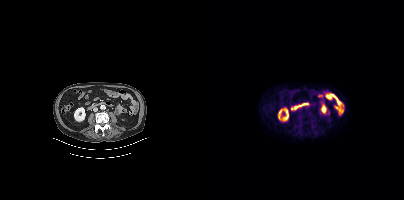
Left: CT. Right: PSMA PET, same axial level, [18F]PSMA-1007 tracer. Acquired on Siemens Biograph mCT Flow 20. Negative for PSMA-avid disease on this slice.